modality: PSMA PET/CT | tracer: [18F]PSMA-1007 | view: axial
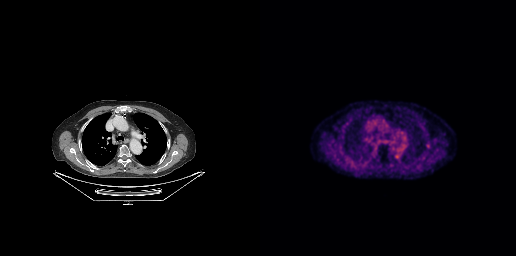
This slice has no annotated PSMA-avid lesion.